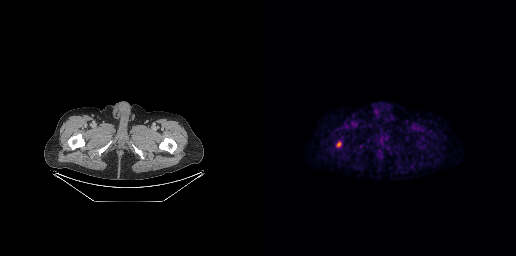
{"modality":"PSMA PET/CT","view":"axial","tracer":"[18F]PSMA-1007","image_size":[516,256],"boxes_on":"pet_panel","coord_format":"x0,y0,x1,y1","lesion_bboxes":[],"small_foci_centers":[[338,144]]}